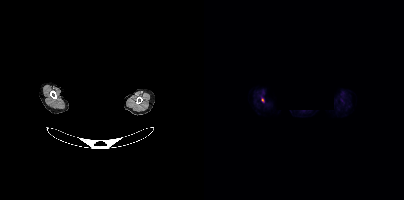
Privacy masking over the head, with the pixels inside a rectangle set to black. Two-panel axial: CT | PSMA PET, 18F tracer. Acquired on Siemens Biograph mCT Flow 20. Coordinates are pixels of the whole 404×200 image, on the PET (right) panel. Small PSMA-avid focus (2 to 4 PET voxels across) near (center x, center y): (262, 99).